modality: PSMA PET/CT | tracer: [68Ga]Ga-PSMA-11 | view: axial
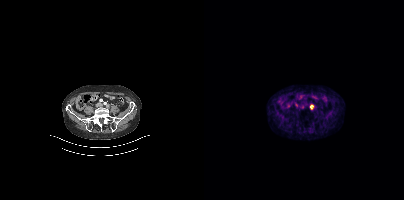
Coordinates are pixels of the whole 404×200 image, on the PET (right) panel. Small PSMA-avid focus (2 to 4 PET voxels across) near (center x, center y): (311, 106).